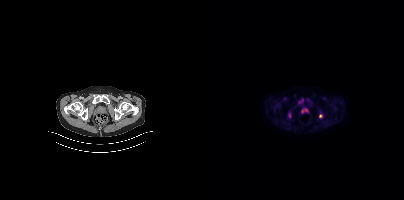
Coordinates are pixels of the whole 404×200 image, on the PET (right) panel. Small PSMA-avid focus (2 to 4 PET voxels across) near (center x, center y): (320, 115).
modality: PSMA PET/CT | tracer: [18F]PSMA-1007 | view: axial | PET matrix: 200×200